Technique: Left: CT. Right: PSMA PET, same axial level, [18F]PSMA-1007 tracer. acquired on Siemens Biograph mCT Flow 20.
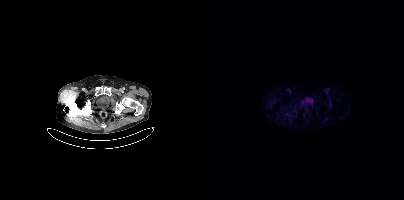
Findings: No tumor lesions annotated on this slice.